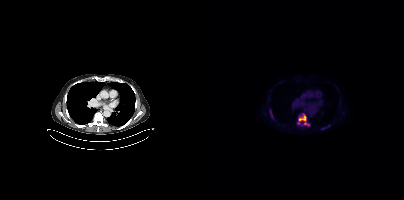
Coordinates are pixels of the whole 404×200 image, on the PET (right) panel. PSMA-avid tumor lesion bounding boxes (x0, y0)-(x1, y1): (297, 113)-(309, 126); (321, 124)-(330, 129); (269, 109)-(273, 118).